Two-panel axial: CT | PSMA PET, [18F]PSMA-1007 tracer. Slice position z = -907 mm.
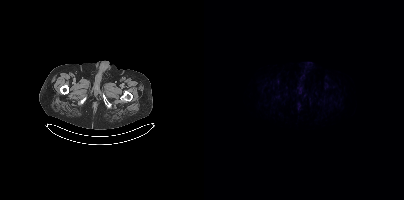
Negative for PSMA-avid disease on this slice.